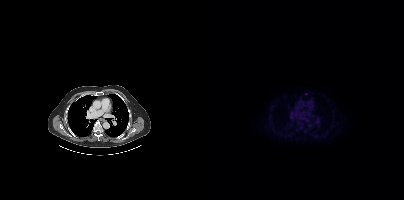
Two-panel axial: CT | PSMA PET, [18F]PSMA-1007 tracer. PET matrix 200×200, 4.1 mm in-plane voxel size. Only PSMA-avid lesion pieces thinner than 2 PET voxels on this slice (not listed).